modality: PSMA PET/CT | tracer: [68Ga]Ga-PSMA-11 | view: axial
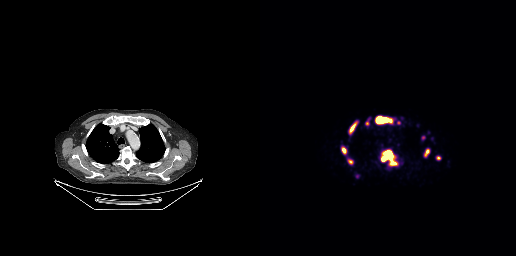
Coordinates are pixels of the whole 516×256 image, on the PET (right) panel. (showing 8 of 10 foci) PSMA-avid tumor lesion bounding boxes (x1, y1, x2, y2): x1=382 y1=151 x2=392 y2=160; x1=376 y1=117 x2=389 y2=123; x1=350 y1=123 x2=355 y2=132; x1=342 y1=148 x2=345 y2=153; x1=425 y1=149 x2=429 y2=155; x1=365 y1=121 x2=368 y2=125. Small PSMA-avid foci (2 to 4 PET voxels across) near (center x, center y): (423, 138); (393, 163).